- Left: CT. Right: PSMA PET, same axial level, [68Ga]Ga-PSMA-11 tracer
- acquired on Siemens Biograph 64-4R TruePoint
- PET matrix 168×168, 4.1 mm in-plane voxel size
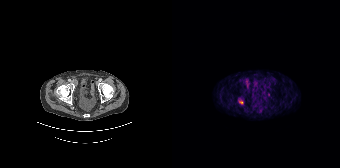
Findings: Coordinates are pixels of the whole 340×168 image, on the PET (right) panel. PSMA-avid tumor lesion bounding boxes (x0, y0)-(x1, y1): (238, 98)-(243, 104) / (246, 80)-(248, 84).